Technique: Left: CT. Right: PSMA PET, same axial level, 18F-PSMA tracer.
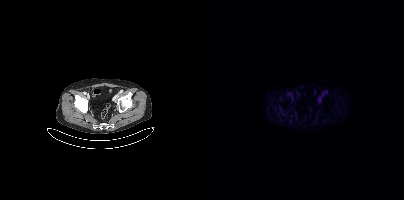
Findings: No tumor lesions annotated on this slice.